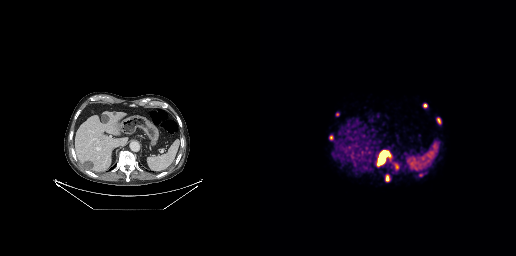
Coordinates are pixels of the whole 516×256 image, on the PET (right) panel. (showing 7 of 8 foci) PSMA-avid tumor lesion bounding boxes (x0, y0)-(x1, y1): (379, 151)-(388, 163); (385, 175)-(389, 181); (395, 164)-(398, 169); (438, 119)-(440, 123). Small PSMA-avid foci (2 to 4 PET voxels across) near (center x, center y): (424, 105); (331, 137); (420, 175).